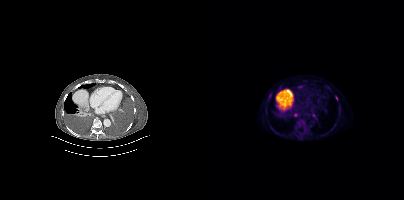
Findings: Coordinates are pixels of the whole 404×200 image, on the PET (right) panel. PSMA-avid tumor lesion bounding boxes (x1, y1, x2, y2): x1=313 y1=114 x2=317 y2=120 | x1=298 y1=85 x2=302 y2=88 | x1=336 y1=96 x2=337 y2=100. Small PSMA-avid foci (2 to 4 PET voxels across) near (center x, center y): (295, 114) | (270, 95).
Technique: Two-panel axial: CT | PSMA PET, 18F-PSMA tracer. acquired on Siemens Biograph mCT Flow 20. slice position z = -1360 mm. PET matrix 200×200, 4.1 mm in-plane voxel size.